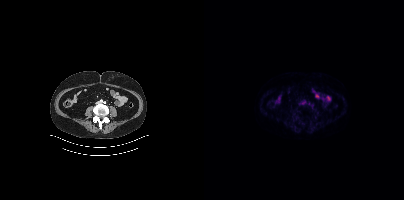
No PSMA-avid tumor lesions on this slice.
modality: PSMA PET/CT | tracer: [18F]PSMA-1007 | view: axial | PET matrix: 200×200